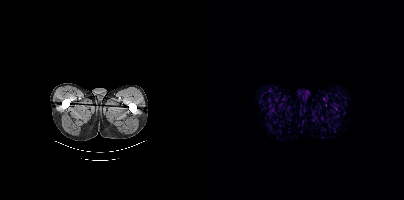
Two-panel axial: CT | PSMA PET, 18F tracer. Acquired on Siemens Biograph mCT Flow 20. Slice 7 of 438. PET matrix 200×200, 4.1 mm in-plane voxel size. This slice has no annotated PSMA-avid lesion.